modality: PSMA PET/CT | tracer: [18F]PSMA-1007 | view: axial
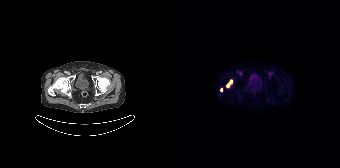
Coordinates are pixels of the whole 340×168 image, on the PET (right) panel. PSMA-avid tumor lesion bounding box (x1, y1, x2, y2): x1=226 y1=79 x2=232 y2=87. Small PSMA-avid focus (2 to 4 PET voxels across) near (center x, center y): (221, 89).